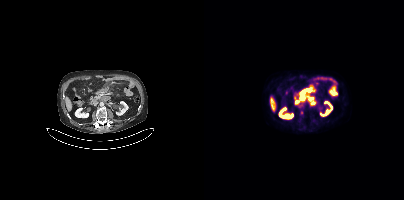
Coordinates are pixels of the whole 404×200 image, on the PET (right) panel. PSMA-avid tumor lesion bounding box (x1, y1, x2, y2): x1=300 y1=87 x2=313 y2=99. Small PSMA-avid foci (2 to 4 PET voxels across) near (center x, center y): (312, 103) / (301, 112).
modality: PSMA PET/CT | tracer: [18F]PSMA-1007 | view: axial